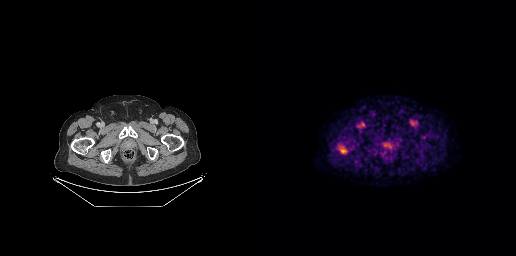
Coordinates are pixels of the whole 516×256 image, on the PET (right) panel. PSMA-avid tumor lesion bounding box (x0, y0)-(x1, y1): (338, 144)-(347, 153).
modality: PSMA PET/CT | tracer: 18F | view: axial